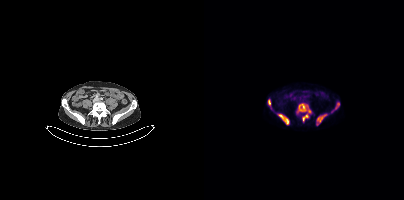
Coordinates are pixels of the whole 404×200 image, on the PET (right) panel. PSMA-avid tumor lesion bounding boxes (partial; 1 more focus not listed):
| # | x0 | y0 | x1 | y1 |
|---|---|---|---|---|
| 1 | 297 | 103 | 311 | 121 |
| 2 | 277 | 114 | 288 | 124 |
| 3 | 316 | 114 | 326 | 125 |
| 4 | 268 | 99 | 270 | 106 |
| 5 | 335 | 102 | 339 | 109 |
Left: CT. Right: PSMA PET, same axial level, 18F-PSMA tracer. PET matrix 200×200, 4.1 mm in-plane voxel size.